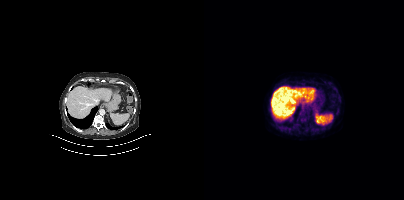
Findings: No PSMA-avid tumor lesions on this slice.
Technique: Paired axial CT (left) and PSMA PET (right), 18F-PSMA tracer. PET matrix 200×200, 4.1 mm in-plane voxel size.